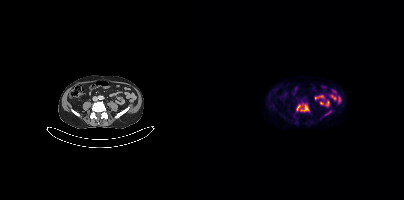
Coordinates are pixels of the whole 404×200 image, on the PET (right) panel. PSMA-avid tumor lesion bounding boxes (x1, y1, x2, y2): x1=300 y1=104 x2=309 y2=111 | x1=296 y1=104 x2=300 y2=110 | x1=326 y1=111 x2=331 y2=114. Left: CT. Right: PSMA PET, same axial level, 18F tracer.